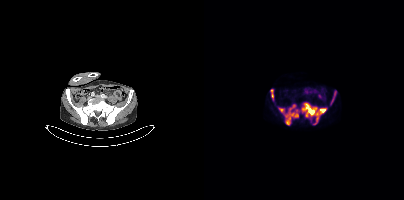
modality: PSMA PET/CT | tracer: 18F | view: axial | PET matrix: 200×200
Coordinates are pixels of the whole 404×200 image, on the PET (right) panel. PSMA-avid tumor lesion bounding boxes (x0,y0,x1,y1): [302,103,326,124] [278,105,298,124] [330,90,336,104] [271,89,273,100]. Small PSMA-avid focus (2 to 4 PET voxels across) near (center x, center y): (296, 110).